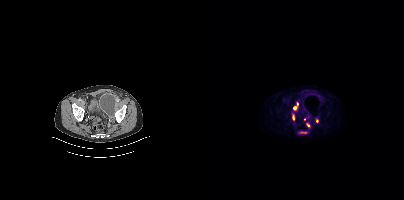
{"image_size":[404,200],"boxes_on":"pet_panel","coord_format":"x0,y0,x1,y1","partial":true,"lesion_bboxes":[[293,102,298,110],[292,115,294,119]],"small_foci_centers":[[307,124]],"modality":"PSMA PET/CT","view":"axial","tracer":"18F"}